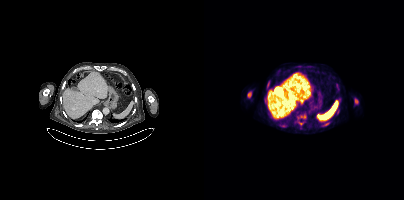
Coordinates are pixels of the whole 404×200 image, on the PET (right) panel. PSMA-avid tumor lesion bounding boxes (x0,y0,x1,y1): [247,92,251,97] [355,99,358,103] [298,122,303,125]. Left: CT. Right: PSMA PET, same axial level, 18F tracer. Acquired on Siemens Biograph mCT Flow 20. Slice position z = 74 mm. PET matrix 200×200, 4.1 mm in-plane voxel size.